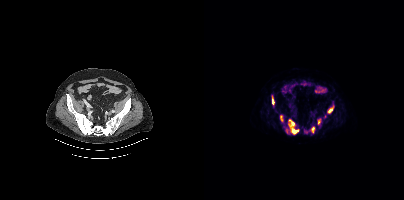
{"image_size":[404,200],"boxes_on":"pet_panel","coord_format":"x0,y0,x1,y1","lesion_bboxes":[[288,119,299,134],[327,105,333,113],[311,126,314,133],[272,96,274,105],[280,115,283,121],[318,119,320,124]],"small_foci_centers":[[286,131]],"modality":"PSMA PET/CT","view":"axial","tracer":"18F-PSMA"}